Two-panel axial: CT | PSMA PET, 18F tracer. Acquired on Siemens Biograph mCT Flow 20. PET matrix 200×200, 4.1 mm in-plane voxel size.
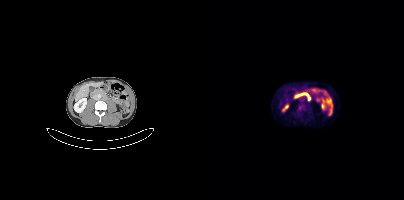
Coordinates are pixels of the whole 404×200 image, on the PET (right) panel. PSMA-avid tumor lesion bounding box (x1, y1, x2, y2): x1=298 y1=105 x2=304 y2=110.